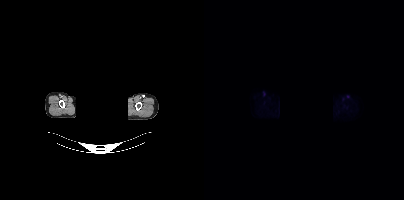
Two-panel axial: CT | PSMA PET, 18F-PSMA tracer. Acquired on Siemens Biograph mCT Flow 20. Any black rectangle over the head is a privacy mask, not anatomy. Negative for PSMA-avid disease on this slice.